Paired axial CT (left) and PSMA PET (right), 68Ga tracer. Acquired on Siemens Biograph 64-4R TruePoint. PET matrix 168×168, 4.1 mm in-plane voxel size.
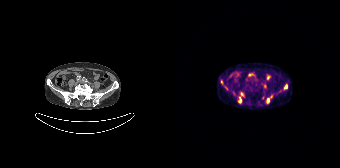
Coordinates are pixels of the whole 340×168 image, on the PET (right) panel. PSMA-avid tumor lesion bounding boxes (x0, y0)-(x1, y1): (238, 97)-(241, 103) | (267, 98)-(269, 103) | (284, 84)-(287, 88) | (240, 92)-(243, 96). Small PSMA-avid foci (2 to 4 PET voxels across) near (center x, center y): (264, 85) | (226, 87) | (263, 97) | (221, 82) | (233, 93) | (271, 96).